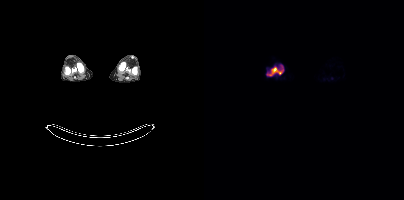
Left: CT. Right: PSMA PET, same axial level, 18F tracer. Acquired on Siemens Biograph mCT Flow 20. Slice position z = -1435 mm. Coordinates are pixels of the whole 404×200 image, on the PET (right) panel. (showing 2 of 3 foci) PSMA-avid tumor lesion bounding box (x0, y0)-(x1, y1): (272, 68)-(276, 72). Small PSMA-avid focus (2 to 4 PET voxels across) near (center x, center y): (279, 72).